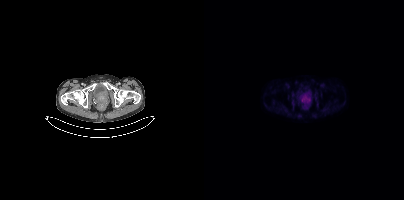
Coordinates are pixels of the whole 404×200 image, on the PET (right) panel. PSMA-avid tumor lesion bounding box (x0, y0)-(x1, y1): (301, 95)-(311, 102).